Technique: Paired axial CT (left) and PSMA PET (right), 18F tracer. acquired on Siemens Biograph mCT Flow 20. slice position z = -848 mm. PET matrix 200×200, 4.1 mm in-plane voxel size.
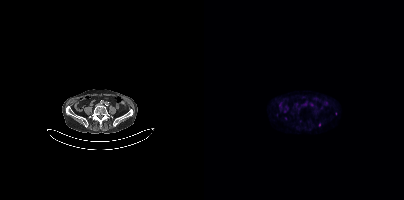
Findings: Coordinates are pixels of the whole 404×200 image, on the PET (right) panel. (showing 1 of 2 foci) Small PSMA-avid focus (2 to 4 PET voxels across) near (center x, center y): (319, 124).